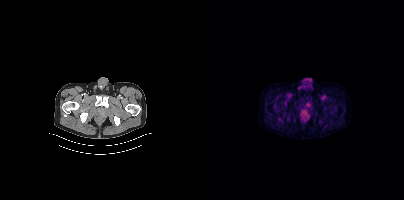
Paired axial CT (left) and PSMA PET (right), 18F-PSMA tracer. Slice position z = -1606 mm. Coordinates are pixels of the whole 404×200 image, on the PET (right) panel. (showing 1 of 2 foci) Small PSMA-avid focus (2 to 4 PET voxels across) near (center x, center y): (307, 116).